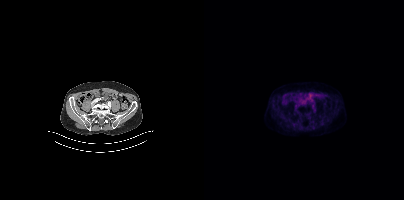
modality: PSMA PET/CT | tracer: 18F | view: axial
This slice has no annotated PSMA-avid lesion.